Paired axial CT (left) and PSMA PET (right), 18F-PSMA tracer.
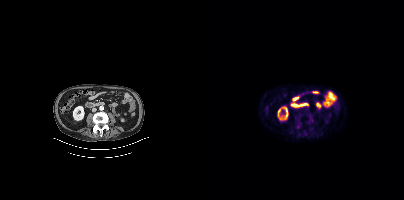
No PSMA-avid tumor lesions on this slice.